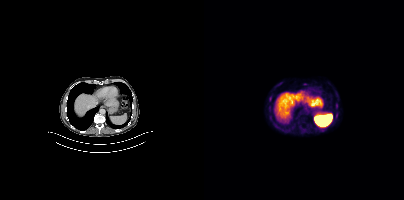
Only PSMA-avid lesion pieces thinner than 2 PET voxels on this slice (not listed). Paired axial CT (left) and PSMA PET (right), 18F tracer. PET matrix 200×200, 4.1 mm in-plane voxel size.